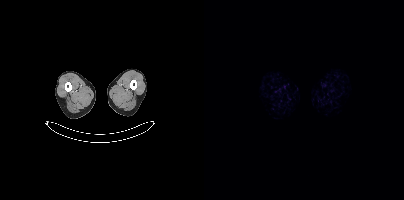
{"image_size":[404,200],"boxes_on":"pet_panel","coord_format":"x0,y0,x1,y1","psma_avid_lesions":false,"modality":"PSMA PET/CT","view":"axial","tracer":"18F-PSMA"}